- Left: CT. Right: PSMA PET, same axial level, [18F]PSMA-1007 tracer
- acquired on Siemens Biograph mCT Flow 20
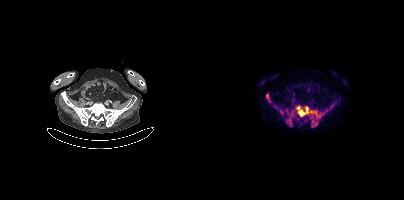
Findings: Coordinates are pixels of the whole 404×200 image, on the PET (right) panel. (showing 4 of 5 foci) PSMA-avid tumor lesion bounding boxes (x1, y1, x2, y2): x1=296 y1=106 x2=324 y2=127; x1=285 y1=114 x2=293 y2=126; x1=266 y1=94 x2=270 y2=101. Small PSMA-avid focus (2 to 4 PET voxels across) near (center x, center y): (275, 106).